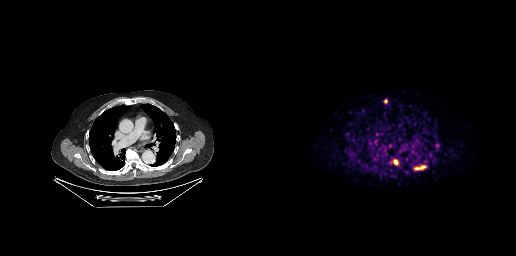
Coordinates are pixels of the whole 516×256 image, on the PET (right) panel. PSMA-avid tumor lesion bounding boxes (x1, y1, x2, y2): x1=415 y1=166 x2=425 y2=169; x1=394 y1=160 x2=397 y2=164. Small PSMA-avid focus (2 to 4 PET voxels across) near (center x, center y): (385, 101).